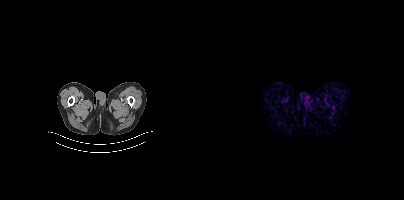
Findings: No tumor lesions annotated on this slice.
Technique: Two-panel axial: CT | PSMA PET, 68Ga-PSMA tracer. slice 13 of 373. PET matrix 200×200, 4.1 mm in-plane voxel size.